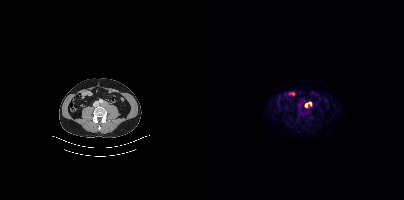
Coordinates are pixels of the whole 404×200 image, on the PET (right) panel. PSMA-avid tumor lesion bounding box (x0, y0)-(x1, y1): (305, 102)-(312, 107).